modality: PSMA PET/CT | tracer: 18F-PSMA | view: axial
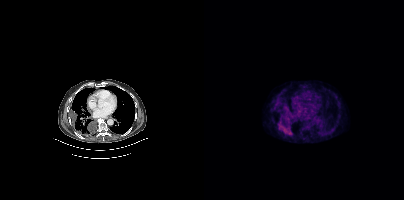
Coordinates are pixels of the whole 404×200 image, on the PET (right) panel. PSMA-avid tumor lesion bounding boxes (x1, y1, x2, y2): x1=278 y1=121 x2=291 y2=134 | x1=286 y1=109 x2=291 y2=114.